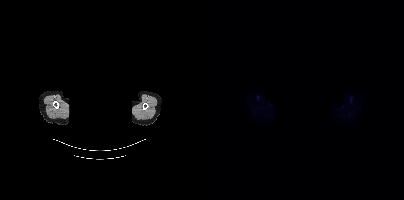
Technique: Two-panel axial: CT | PSMA PET, 18F-PSMA tracer. acquired on Siemens Biograph mCT Flow 20. slice position z = -356 mm. PET matrix 200×200, 4.1 mm in-plane voxel size.
Note: Facial anatomy redacted by setting a rectangular region of the head to black.
Findings: No tumor lesions annotated on this slice.